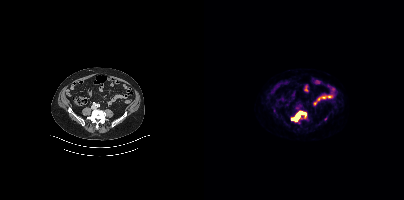
modality: PSMA PET/CT | tracer: [18F]PSMA-1007 | view: axial
Coordinates are pixels of the whole 404×200 image, on the PET (right) panel. PSMA-avid tumor lesion bounding box (x0, y0)-(x1, y1): (291, 111)-(306, 121). Small PSMA-avid focus (2 to 4 PET voxels across) near (center x, center y): (325, 119).